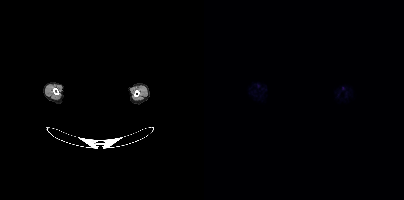
{"modality":"PSMA PET/CT","view":"axial","tracer":"18F-PSMA","image_size":[404,200],"boxes_on":"pet_panel","coord_format":"x0,y0,x1,y1","psma_avid_lesions":false,"de-identification":"head region blanked (face removed)"}